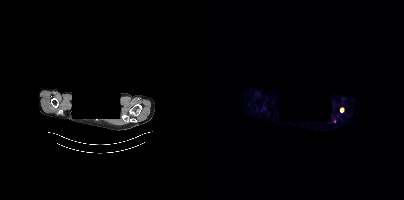
Coordinates are pixels of the whole 404×200 image, on the PET (right) panel. Small PSMA-avid focus (2 to 4 PET voxels across) near (center x, center y): (342, 109). Left: CT. Right: PSMA PET, same axial level, [68Ga]Ga-PSMA-11 tracer. Acquired on Siemens Biograph mCT Flow 20. Head region blanked for anonymization (face removed).